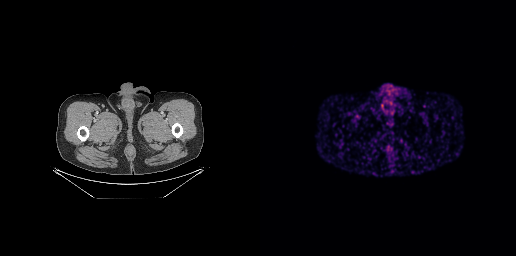
Findings: No PSMA-avid tumor lesions on this slice.
- Two-panel axial: CT | PSMA PET, [68Ga]Ga-PSMA-11 tracer